Technique: Paired axial CT (left) and PSMA PET (right), 18F tracer. acquired on Siemens Biograph mCT Flow 20. PET matrix 200×200, 4.1 mm in-plane voxel size.
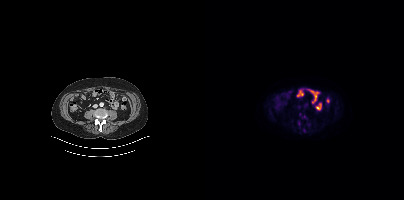
Findings: Coordinates are pixels of the whole 404×200 image, on the PET (right) panel. (showing 2 of 3 foci) PSMA-avid tumor lesion bounding box (x0,y0,x1,y1): [298,121,300,125]. Small PSMA-avid focus (2 to 4 PET voxels across) near (center x, center y): (304, 129).